Paired axial CT (left) and PSMA PET (right), [18F]PSMA-1007 tracer. Acquired on Siemens Biograph mCT Flow 20. Slice position z = -740 mm.
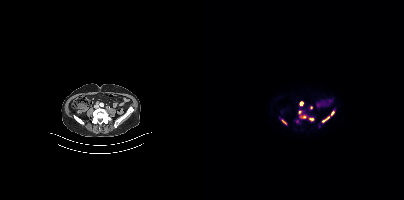
Coordinates are pixels of the whole 404×200 image, on the PET (right) panel. PSMA-avid tumor lesion bounding boxes:
| # | x0 | y0 | x1 | y1 |
|---|---|---|---|---|
| 1 | 322 | 116 | 329 | 122 |
| 2 | 300 | 101 | 303 | 105 |
| 3 | 331 | 111 | 334 | 115 |
| 4 | 282 | 120 | 286 | 124 |
| 5 | 309 | 118 | 313 | 120 |
Small PSMA-avid foci (2 to 4 PET voxels across) near (center x, center y): (300, 112); (304, 117); (311, 107).